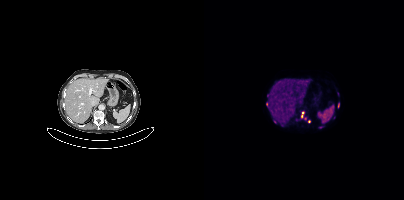
Coordinates are pixels of the whole 404×200 image, on the PET (right) panel. (showing 8 of 9 foci) PSMA-avid tumor lesion bounding boxes (x1, y1, x2, y2): x1=319 y1=126 x2=323 y2=128 | x1=338 y1=103 x2=339 y2=107. Small PSMA-avid foci (2 to 4 PET voxels across) near (center x, center y): (305, 118) | (303, 112) | (275, 121) | (266, 104) | (301, 116) | (309, 121).